- Left: CT. Right: PSMA PET, same axial level, 18F tracer
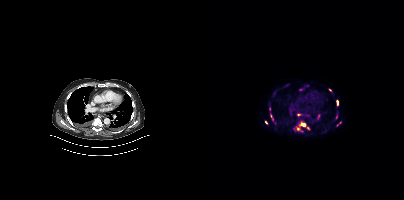
Findings: Coordinates are pixels of the whole 404×200 image, on the PET (right) panel. (showing 7 of 10 foci) PSMA-avid tumor lesion bounding boxes (x1, y1, x2, y2): x1=294 y1=121 x2=310 y2=132 / x1=336 y1=100 x2=338 y2=105. Small PSMA-avid foci (2 to 4 PET voxels across) near (center x, center y): (330, 90) / (298, 114) / (266, 122) / (336, 117) / (340, 122).